modality: PSMA PET/CT | tracer: 18F | view: axial | PET matrix: 256×256
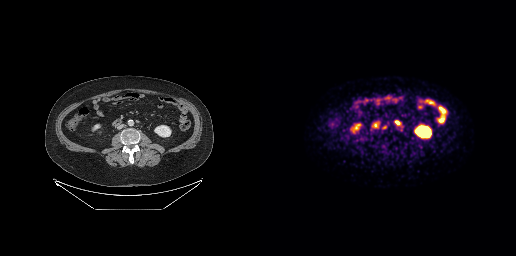
Coordinates are pixels of the whole 516×256 image, on the PET (right) panel. PSMA-avid tumor lesion bounding box (x0,y0,x1,y1): [395,120,400,124].